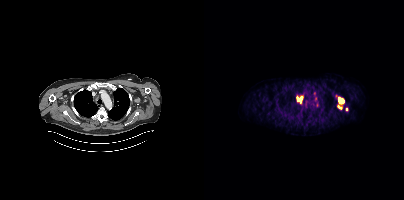
{"modality":"PSMA PET/CT","view":"axial","tracer":"[68Ga]Ga-PSMA-11","image_size":[404,200],"boxes_on":"pet_panel","coord_format":"x0,y0,x1,y1","partial":true,"lesion_bboxes":[[338,97,344,104],[297,97,302,101],[337,105,342,109],[314,97,317,101]]}